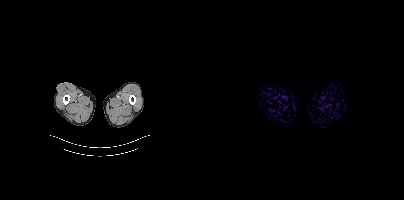
Two-panel axial: CT | PSMA PET, [18F]PSMA-1007 tracer. Slice 2 of 440. This slice has no annotated PSMA-avid lesion.